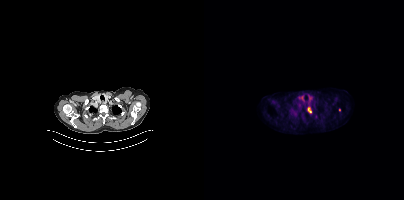
Coordinates are pixels of the whole 404×200 image, on the PET (right) panel. PSMA-avid tumor lesion bounding box (x1, y1, x2, y2): x1=307 y1=106 x2=311 y2=113. Small PSMA-avid focus (2 to 4 PET voxels across) near (center x, center y): (339, 109).